Technique: Two-panel axial: CT | PSMA PET, [18F]PSMA-1007 tracer. PET matrix 200×200, 4.1 mm in-plane voxel size.
Note: An anonymization step blacked out a rectangle over the head in this scan.
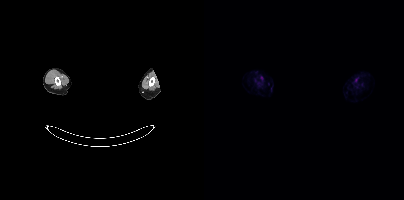
Findings: No tumor lesions annotated on this slice.